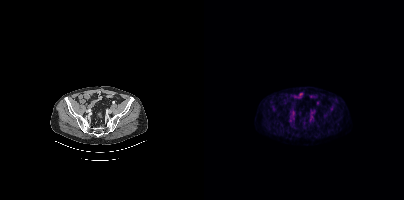
- Two-panel axial: CT | PSMA PET, 18F tracer
- acquired on Siemens Biograph mCT Flow 20
- PET matrix 200×200, 4.1 mm in-plane voxel size
Findings: No PSMA-avid tumor lesions on this slice.